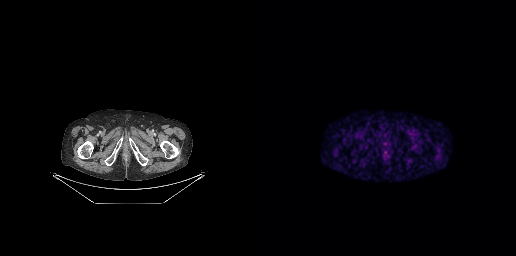
modality: PSMA PET/CT | tracer: 68Ga | view: axial | PET matrix: 256×256
No tumor lesions annotated on this slice.